Left: CT. Right: PSMA PET, same axial level, [18F]PSMA-1007 tracer. Acquired on GE Discovery 690.
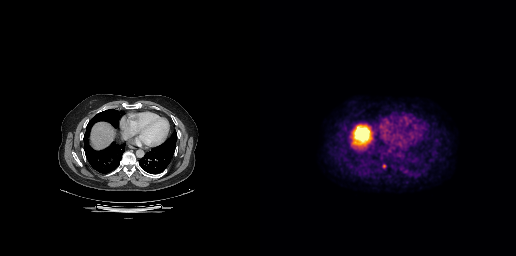
Coordinates are pixels of the whole 516×256 image, on the PET (right) panel. Small PSMA-avid focus (2 to 4 PET voxels across) near (center x, center y): (384, 166).